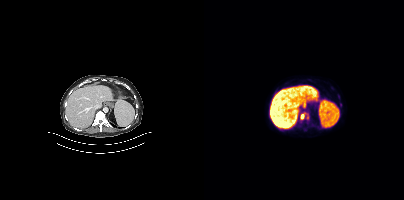
{"modality":"PSMA PET/CT","view":"axial","tracer":"18F","image_size":[404,200],"boxes_on":"pet_panel","coord_format":"x0,y0,x1,y1","lesion_bboxes":[[301,113,305,117]],"small_foci_centers":[[307,117],[340,104]]}